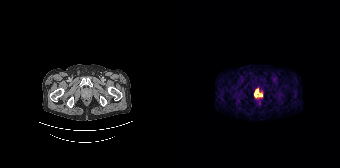
Findings: Coordinates are pixels of the whole 340×168 image, on the PET (right) panel. PSMA-avid tumor lesion bounding box (x0, y0)-(x1, y1): (254, 88)-(262, 97).
Technique: Two-panel axial: CT | PSMA PET, 68Ga tracer. PET matrix 168×168, 4.1 mm in-plane voxel size.